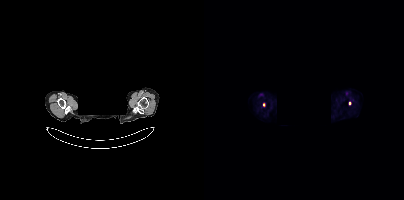
Any black rectangle over the head is a privacy mask, not anatomy. Left: CT. Right: PSMA PET, same axial level, 18F-PSMA tracer. Coordinates are pixels of the whole 404×200 image, on the PET (right) panel. (showing 1 of 2 foci) Small PSMA-avid focus (2 to 4 PET voxels across) near (center x, center y): (349, 103).